Paired axial CT (left) and PSMA PET (right), 18F tracer. Acquired on Siemens Biograph mCT Flow 20. Slice position z = -198 mm. PET matrix 200×200, 4.1 mm in-plane voxel size.
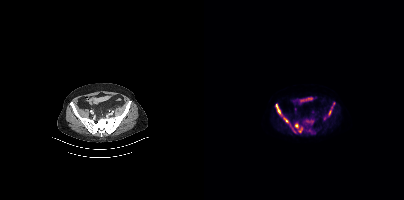
Coordinates are pixels of the whole 404×200 image, on the PET (right) panel. PSMA-avid tumor lesion bounding boxes (x0,y0,x1,y1): [276,104,280,113], [284,118,287,122]. Small PSMA-avid foci (2 to 4 PET voxels across) near (center x, center y): (296, 125), (329, 112), (299, 131).